Any black rectangle over the head is a privacy mask, not anatomy.
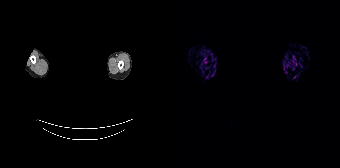
No PSMA-avid tumor lesions on this slice.